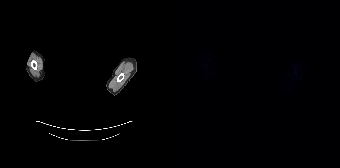
No tumor lesions annotated on this slice. Two-panel axial: CT | PSMA PET, 18F-PSMA tracer. Slice 158 of 165. A rectangle over the head was blacked out to remove identifiable facial features.